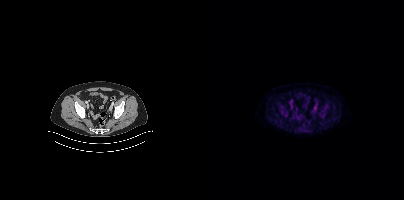
Technique: Two-panel axial: CT | PSMA PET, [18F]PSMA-1007 tracer. slice 94 of 409.
Findings: Only PSMA-avid lesion pieces thinner than 2 PET voxels on this slice (not listed).